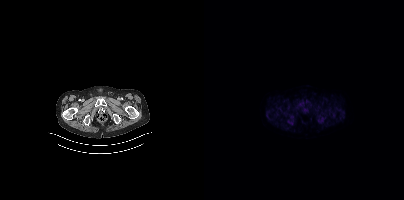
modality: PSMA PET/CT | tracer: 18F | view: axial
Negative for PSMA-avid disease on this slice.